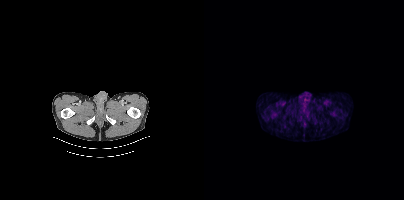
{"modality":"PSMA PET/CT","view":"axial","tracer":"18F","image_size":[404,200],"boxes_on":"pet_panel","coord_format":"x0,y0,x1,y1","psma_avid_lesions":false}